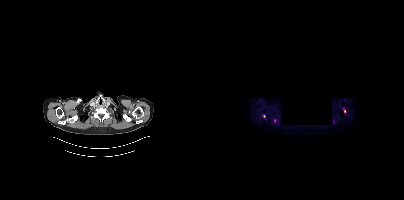
{"modality":"PSMA PET/CT","view":"axial","tracer":"18F-PSMA","image_size":[404,200],"boxes_on":"pet_panel","coord_format":"x0,y0,x1,y1","partial":true,"lesion_bboxes":[],"small_foci_centers":[[344,111],[263,116]],"de-identification":"black rectangle is a privacy mask"}